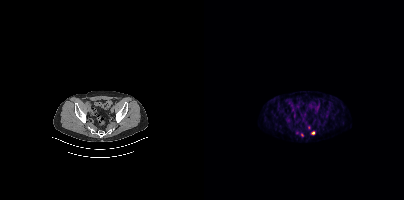
Coordinates are pixels of the whole 404×200 image, on the PET (right) panel. (showing 1 of 3 foci) Small PSMA-avid focus (2 to 4 PET voxels across) near (center x, center y): (313, 132).